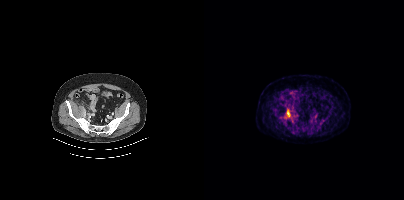
Coordinates are pixels of the whole 404×200 image, on the PET (right) panel. PSMA-avid tumor lesion bounding box (x1, y1, x2, y2): x1=284 y1=108 x2=290 y2=118.
modality: PSMA PET/CT | tracer: 18F | view: axial | PET matrix: 200×200